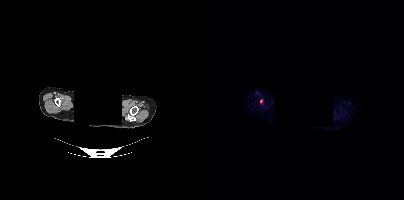
- Left: CT. Right: PSMA PET, same axial level, [18F]PSMA-1007 tracer
- slice 328 of 381
- PET matrix 200×200, 4.1 mm in-plane voxel size
- de-identified by setting a box covering the face to black before release
Findings: Coordinates are pixels of the whole 404×200 image, on the PET (right) panel. Small PSMA-avid focus (2 to 4 PET voxels across) near (center x, center y): (261, 101).